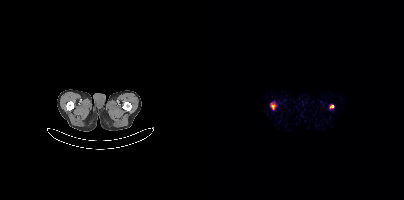
Findings: Coordinates are pixels of the whole 404×200 image, on the PET (right) panel. Small PSMA-avid foci (2 to 4 PET voxels across) near (center x, center y): (273, 106); (331, 106).
- Two-panel axial: CT | PSMA PET, 68Ga-PSMA tracer
- slice position z = -1193 mm